Left: CT. Right: PSMA PET, same axial level, [18F]PSMA-1007 tracer. Acquired on Siemens Biograph mCT Flow 20. Slice position z = 564 mm. PET matrix 200×200, 4.1 mm in-plane voxel size. Any black rectangle over the head is a privacy mask, not anatomy.
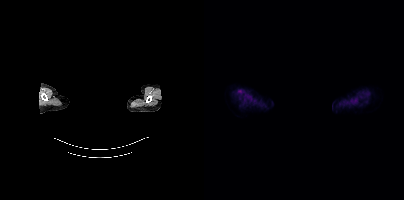
This slice has no annotated PSMA-avid lesion.